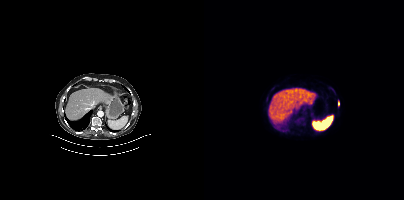
Technique: Paired axial CT (left) and PSMA PET (right), 18F-PSMA tracer.
Findings: Coordinates are pixels of the whole 404×200 image, on the PET (right) panel. Small PSMA-avid focus (2 to 4 PET voxels across) near (center x, center y): (338, 103).